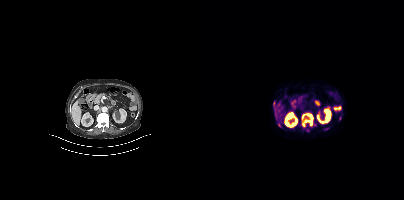
{"modality":"PSMA PET/CT","view":"axial","tracer":"[68Ga]Ga-PSMA-11","image_size":[404,200],"boxes_on":"pet_panel","coord_format":"x0,y0,x1,y1","lesion_bboxes":[[302,113,316,127]],"small_foci_centers":[[279,125],[274,103],[325,129],[274,108],[339,119]]}